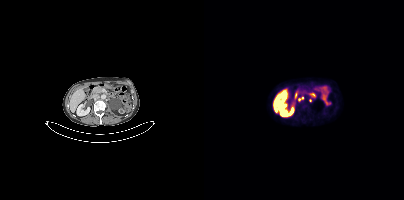
Coordinates are pixels of the whole 404×200 image, on the PET (right) panel. (showing 2 of 3 foci) Small PSMA-avid foci (2 to 4 PET voxels across) near (center x, center y): (302, 97) | (299, 99). Left: CT. Right: PSMA PET, same axial level, 18F tracer. Slice position z = -260 mm.